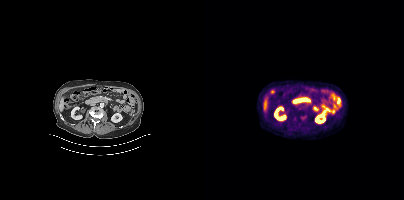
Left: CT. Right: PSMA PET, same axial level, 18F-PSMA tracer. PET matrix 200×200, 4.1 mm in-plane voxel size. No PSMA-avid tumor lesions on this slice.